Any black rectangle over the head is a privacy mask, not anatomy.
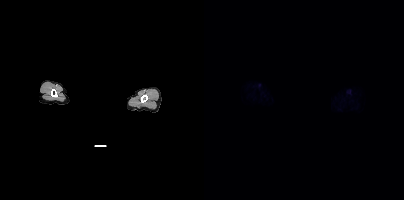
Negative for PSMA-avid disease on this slice.